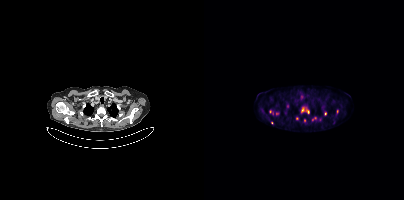
Left: CT. Right: PSMA PET, same axial level, 18F-PSMA tracer. PET matrix 200×200, 4.1 mm in-plane voxel size. Coordinates are pixels of the whole 404×200 image, on the PET (right) panel. (showing 6 of 9 foci) Small PSMA-avid foci (2 to 4 PET voxels across) near (center x, center y): (308, 111) | (325, 113) | (287, 106) | (302, 110) | (277, 113) | (271, 122).